Technique: Left: CT. Right: PSMA PET, same axial level, 18F-PSMA tracer. acquired on Siemens Biograph mCT Flow 20. slice 322 of 448.
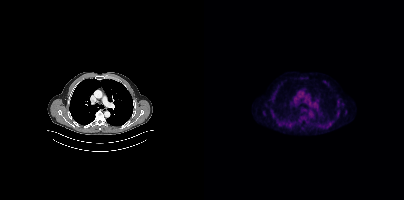
Findings: No tumor lesions annotated on this slice.